modality: PSMA PET/CT | tracer: 18F | view: axial | PET matrix: 256×256
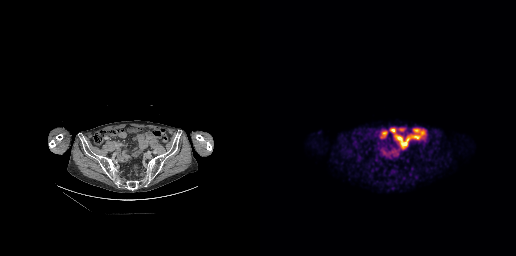
This slice has no annotated PSMA-avid lesion.